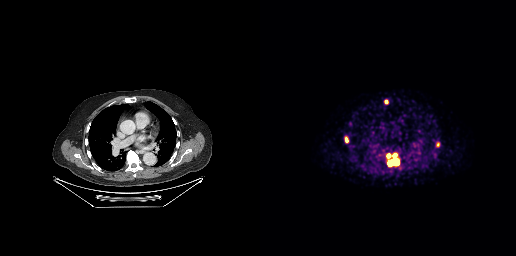
modality: PSMA PET/CT | tracer: 68Ga-PSMA | view: axial
Coordinates are pixels of the whole 516×256 image, on the PET (right) panel. PSMA-avid tumor lesion bounding boxes (x1, y1, x2, y2): x1=386 y1=153 x2=399 y2=166; x1=436 y1=142 x2=439 y2=146. Small PSMA-avid foci (2 to 4 PET voxels across) near (center x, center y): (386, 101); (346, 140).